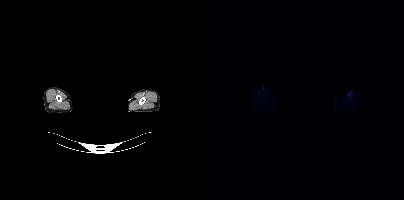
The face region was removed for patient privacy by blanking a rectangle over the head.
Negative for PSMA-avid disease on this slice.